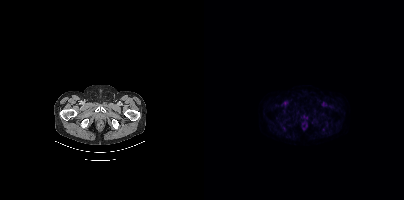
- Left: CT. Right: PSMA PET, same axial level, 18F tracer
- slice 57 of 417
- PET matrix 200×200, 4.1 mm in-plane voxel size
Findings: No PSMA-avid tumor lesions on this slice.